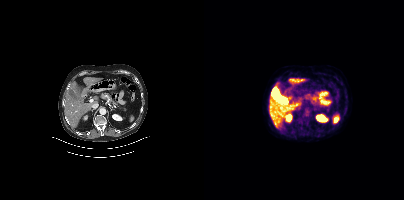
Findings: Negative for PSMA-avid disease on this slice.
- Paired axial CT (left) and PSMA PET (right), 18F-PSMA tracer
- acquired on Siemens Biograph mCT Flow 20
- slice position z = -1176 mm
- PET matrix 200×200, 4.1 mm in-plane voxel size